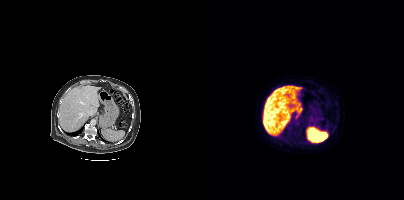
No PSMA-avid tumor lesions on this slice.